Paired axial CT (left) and PSMA PET (right), 18F tracer.
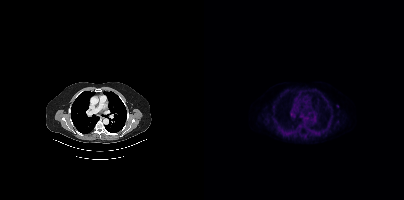
Coordinates are pixels of the whole 404×200 image, on the PET (right) panel. Small PSMA-avid focus (2 to 4 PET voxels across) near (center x, center y): (337, 106).